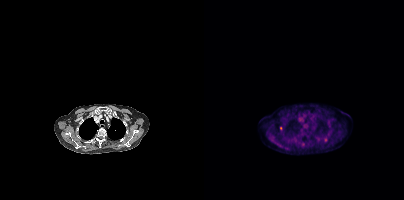
Findings: Coordinates are pixels of the whole 404×200 image, on the PET (right) panel. (showing 5 of 7 foci) Small PSMA-avid foci (2 to 4 PET voxels across) near (center x, center y): (325, 139) / (303, 144) / (280, 128) / (328, 120) / (318, 139).
- Paired axial CT (left) and PSMA PET (right), 18F-PSMA tracer
- PET matrix 200×200, 4.1 mm in-plane voxel size